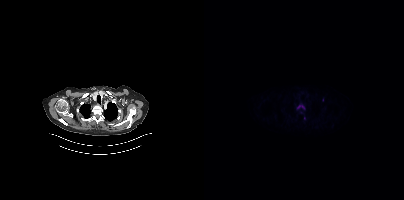
Coordinates are pixels of the whole 404×200 image, on the PET (right) panel. Small PSMA-avid focus (2 to 4 PET voxels across) near (center x, center y): (304, 117).